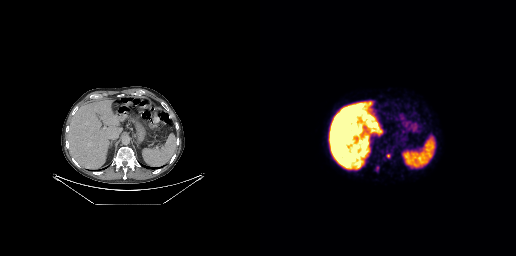
modality: PSMA PET/CT | tracer: [18F]PSMA-1007 | view: axial | PET matrix: 256×256
Coordinates are pixels of the whole 516×256 image, on the PET (right) panel. PSMA-avid tumor lesion bounding box (x0, y0)-(x1, y1): (376, 166)-(378, 170). Small PSMA-avid focus (2 to 4 PET voxels across) near (center x, center y): (388, 155).